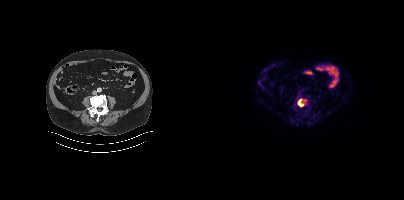
Coordinates are pixels of the whole 404×200 image, on the PET (right) panel. PSMA-avid tumor lesion bounding box (x0, y0)-(x1, y1): (298, 99)-(303, 106).